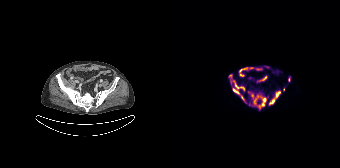
Paired axial CT (left) and PSMA PET (right), 18F-PSMA tracer. Slice position z = -1140 mm.
Coordinates are pixels of the whole 340×168 image, on the PET (right) panel. PSMA-avid tumor lesion bounding boxes:
| # | x0 | y0 | x1 | y1 |
|---|---|---|---|---|
| 1 | 248 | 91 | 268 | 110 |
| 2 | 231 | 80 | 247 | 103 |
| 3 | 268 | 90 | 280 | 105 |
| 4 | 288 | 77 | 290 | 81 |
Small PSMA-avid foci (2 to 4 PET voxels across) near (center x, center y): (230, 76); (283, 89).